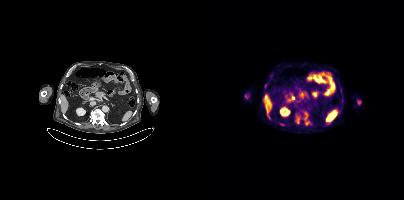
Coordinates are pixels of the whole 404×200 image, on the PET (right) panel. (showing 2 of 5 foci) Small PSMA-avid foci (2 to 4 PET voxels across) near (center x, center y): (282, 124); (306, 123). Left: CT. Right: PSMA PET, same axial level, 18F-PSMA tracer. Slice 222 of 401. PET matrix 200×200, 4.1 mm in-plane voxel size.